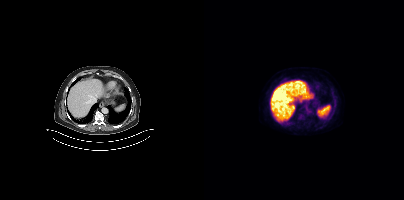
Findings: Negative for PSMA-avid disease on this slice.
Technique: Left: CT. Right: PSMA PET, same axial level, 18F tracer. slice 231 of 389. PET matrix 200×200, 4.1 mm in-plane voxel size.